Technique: Left: CT. Right: PSMA PET, same axial level, 18F tracer. slice position z = -1536 mm.
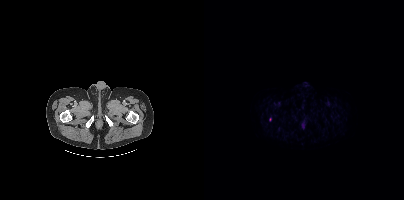
Findings: Only PSMA-avid lesion pieces thinner than 2 PET voxels on this slice (not listed).